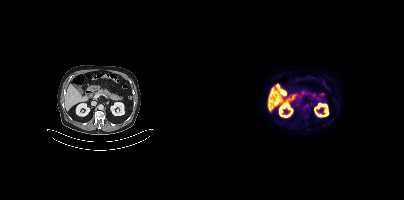
modality: PSMA PET/CT | tracer: [18F]PSMA-1007 | view: axial | PET matrix: 200×200
No PSMA-avid tumor lesions on this slice.